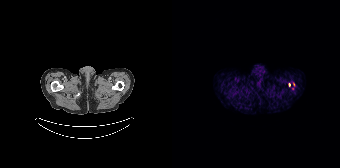
{"image_size":[340,168],"boxes_on":"pet_panel","coord_format":"x0,y0,x1,y1","lesion_bboxes":[],"small_foci_centers":[[289,84]],"modality":"PSMA PET/CT","view":"axial","tracer":"[68Ga]Ga-PSMA-11"}